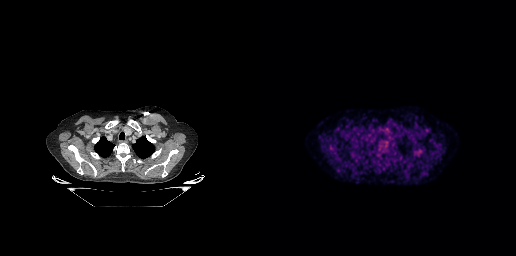
This slice has no annotated PSMA-avid lesion.